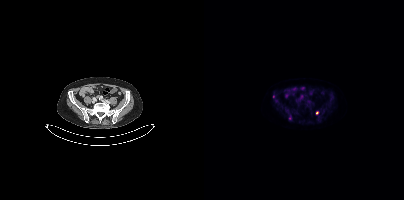
modality: PSMA PET/CT | tracer: 18F | view: axial | PET matrix: 200×200
Coordinates are pixels of the whole 404×200 image, on the PET (right) panel. Small PSMA-avid foci (2 to 4 PET voxels across) near (center x, center y): (317, 112); (273, 96).